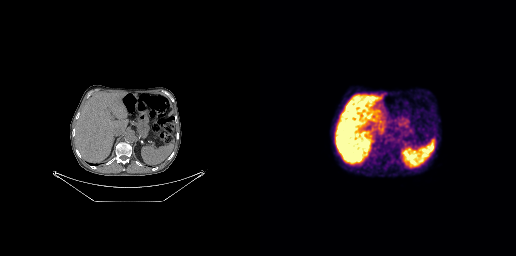
modality: PSMA PET/CT | tracer: 68Ga | view: axial | PET matrix: 256×256
This slice has no annotated PSMA-avid lesion.